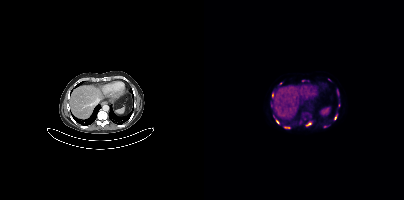
Findings: Coordinates are pixels of the whole 404×200 image, on the PET (right) panel. (showing 9 of 12 foci) PSMA-avid tumor lesion bounding boxes (x1, y1, x2, y2): x1=307 y1=122 x2=311 y2=125; x1=285 y1=127 x2=289 y2=128; x1=337 y1=90 x2=338 y2=94. Small PSMA-avid foci (2 to 4 PET voxels across) near (center x, center y): (325, 126); (335, 117); (277, 121); (280, 83); (302, 80); (272, 95).
- Paired axial CT (left) and PSMA PET (right), [18F]PSMA-1007 tracer
- acquired on Siemens Biograph mCT Flow 20
- slice position z = 260 mm